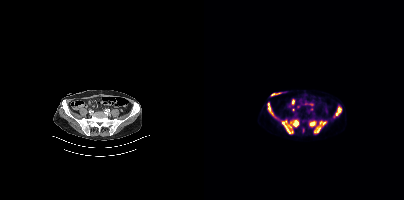
{"image_size":[404,200],"boxes_on":"pet_panel","coord_format":"x0,y0,x1,y1","lesion_bboxes":[[282,120,298,133],[314,121,326,132],[267,103,278,119],[335,107,341,115],[309,121,316,126]],"modality":"PSMA PET/CT","view":"axial","tracer":"18F"}